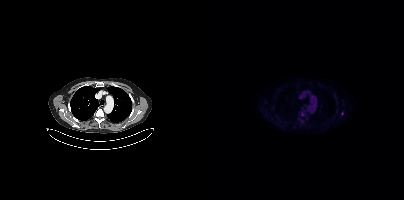
- Paired axial CT (left) and PSMA PET (right), [18F]PSMA-1007 tracer
- slice position z = -502 mm
- PET matrix 200×200, 4.1 mm in-plane voxel size
Findings: Only PSMA-avid lesion pieces thinner than 2 PET voxels on this slice (not listed).